Technique: Paired axial CT (left) and PSMA PET (right), 18F-PSMA tracer. slice 179 of 409. PET matrix 200×200, 4.1 mm in-plane voxel size.
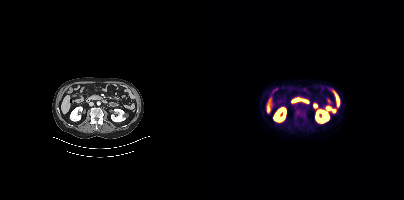
Findings: This slice has no annotated PSMA-avid lesion.